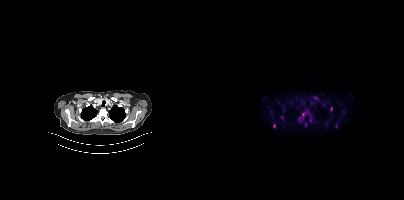
{"modality":"PSMA PET/CT","view":"axial","tracer":"18F-PSMA","image_size":[404,200],"boxes_on":"pet_panel","coord_format":"x0,y0,x1,y1","partial":true,"lesion_bboxes":[],"small_foci_centers":[[331,108],[274,125],[303,114]]}